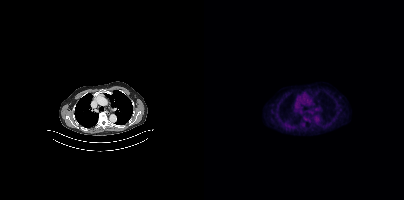
Technique: Two-panel axial: CT | PSMA PET, 18F tracer. acquired on Siemens Biograph mCT Flow 20. slice 309 of 423.
Findings: Negative for PSMA-avid disease on this slice.